Technique: Paired axial CT (left) and PSMA PET (right), 18F tracer.
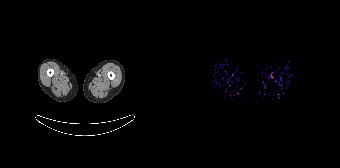
Findings: Negative for PSMA-avid disease on this slice.